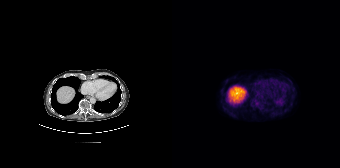
No PSMA-avid tumor lesions on this slice.
modality: PSMA PET/CT | tracer: 18F-PSMA | view: axial | PET matrix: 168×168